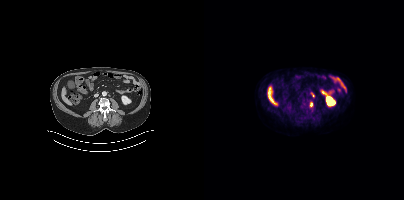
{"modality":"PSMA PET/CT","view":"axial","tracer":"18F-PSMA","image_size":[404,200],"boxes_on":"pet_panel","coord_format":"x0,y0,x1,y1","lesion_bboxes":[[310,102,312,106]],"small_foci_centers":[[312,93]]}